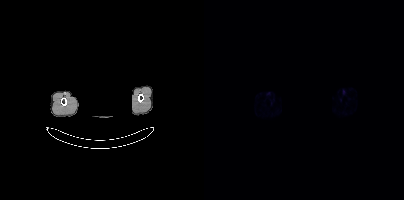
Findings: No tumor lesions annotated on this slice.
- Left: CT. Right: PSMA PET, same axial level, 68Ga-PSMA tracer
- slice position z = -1058 mm
- head region blanked for anonymization (face removed)